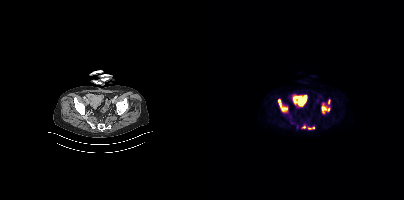
Coordinates are pixels of the whole 404×200 image, on the PET (right) panel. (showing 5 of 6 foci) PSMA-avid tumor lesion bounding boxes (x1, y1, x2, y2): x1=278 y1=99 x2=287 y2=111; x1=322 y1=103 x2=326 y2=113; x1=328 y1=99 x2=330 y2=103; x1=309 y1=127 x2=314 y2=129. Small PSMA-avid focus (2 to 4 PET voxels across) near (center x, center y): (328, 109).